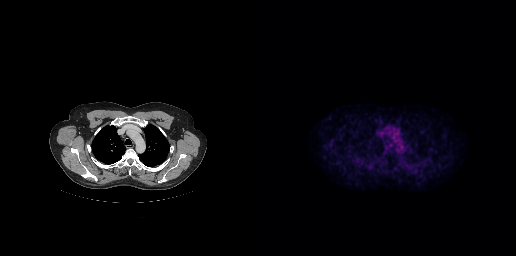
{"modality":"PSMA PET/CT","view":"axial","tracer":"18F","image_size":[516,256],"boxes_on":"pet_panel","coord_format":"x0,y0,x1,y1","lesion_bboxes":[],"small_foci_centers":[[415,170]]}